Technique: Paired axial CT (left) and PSMA PET (right), [18F]PSMA-1007 tracer. slice position z = -334 mm. PET matrix 200×200, 4.1 mm in-plane voxel size.
Note: Privacy masking over the head, with the pixels inside a rectangle set to black.
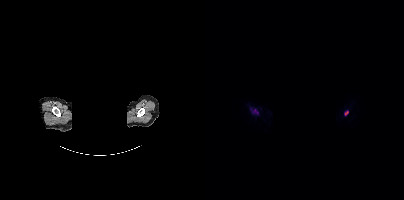
Findings: Coordinates are pixels of the whole 404×200 image, on the PET (right) panel. PSMA-avid tumor lesion bounding boxes (x0, y0)-(x1, y1): (251, 109)-(258, 113); (344, 111)-(348, 115).